Left: CT. Right: PSMA PET, same axial level, 18F-PSMA tracer. PET matrix 200×200, 4.1 mm in-plane voxel size.
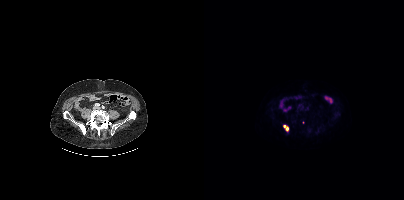
Coordinates are pixels of the whole 404×200 image, on the PET (right) panel. (showing 1 of 2 foci) PSMA-avid tumor lesion bounding box (x1, y1, x2, y2): x1=283 y1=125 x2=288 y2=131.